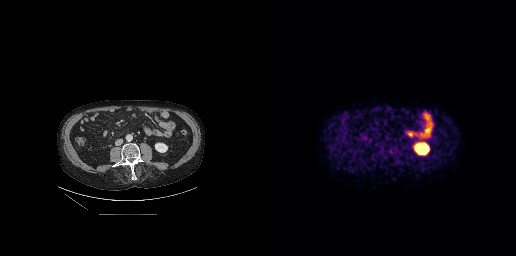
{"modality":"PSMA PET/CT","view":"axial","tracer":"[18F]PSMA-1007","image_size":[516,256],"boxes_on":"pet_panel","coord_format":"x0,y0,x1,y1","partial":true,"lesion_bboxes":[[393,146,397,150],[381,151,384,155]]}